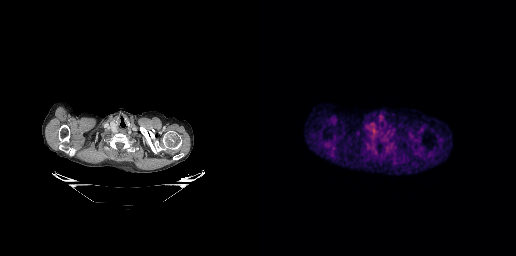
This slice has no annotated PSMA-avid lesion.